Two-panel axial: CT | PSMA PET, 18F tracer. Acquired on Siemens Biograph mCT Flow 20.
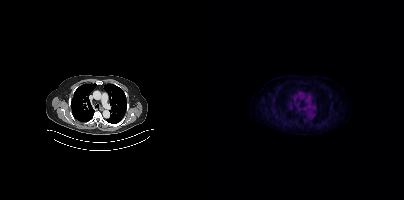
This slice has no annotated PSMA-avid lesion.